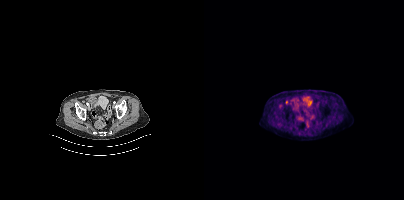
- Two-panel axial: CT | PSMA PET, 18F-PSMA tracer
- PET matrix 200×200, 4.1 mm in-plane voxel size
Findings: No tumor lesions annotated on this slice.